Paired axial CT (left) and PSMA PET (right), 18F tracer. Slice 55 of 417.
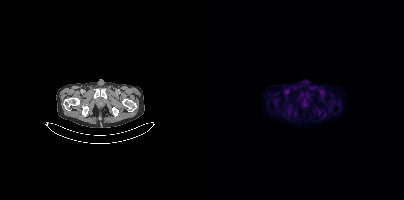
No tumor lesions annotated on this slice.